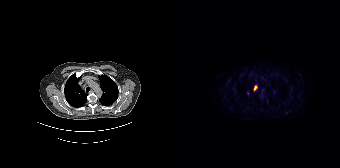
Coordinates are pixels of the whole 340×168 image, on the PET (right) panel. PSMA-avid tumor lesion bounding box (x0, y0)-(x1, y1): (253, 85)-(257, 91). Small PSMA-avid foci (2 to 4 PET voxels across) near (center x, center y): (286, 112); (247, 93).
modality: PSMA PET/CT | tracer: [18F]PSMA-1007 | view: axial | PET matrix: 168×168